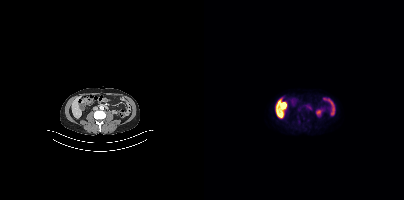
Findings: No PSMA-avid tumor lesions on this slice.
Technique: Two-panel axial: CT | PSMA PET, [18F]PSMA-1007 tracer. acquired on Siemens Biograph mCT Flow 20. slice 143 of 377.